Paired axial CT (left) and PSMA PET (right), 18F tracer.
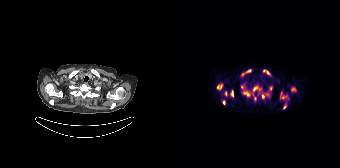
Coordinates are pixels of the whole 340×168 image, on the PET (right) panel. (showing 14 of 16 foci) PSMA-avid tumor lesion bounding boxes (x0, y0)-(x1, y1): (252, 86)-(261, 100) / (261, 92)-(269, 98) / (242, 91)-(250, 96) / (280, 91)-(287, 99) / (241, 69)-(251, 76) / (217, 84)-(222, 89) / (291, 87)-(296, 91) / (263, 69)-(270, 74) / (230, 90)-(233, 97) / (269, 86)-(272, 91) / (283, 104)-(286, 108) / (222, 100)-(225, 104) / (225, 91)-(227, 95) / (241, 85)-(243, 89).